Technique: Paired axial CT (left) and PSMA PET (right), 18F-PSMA tracer.
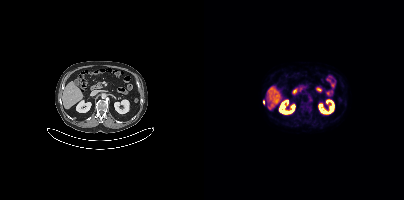
Findings: Coordinates are pixels of the whole 404×200 image, on the PET (right) panel. Small PSMA-avid focus (2 to 4 PET voxels across) near (center x, center y): (263, 102).